Left: CT. Right: PSMA PET, same axial level, [18F]PSMA-1007 tracer.
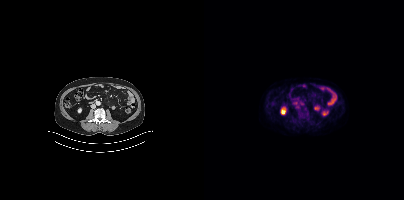
Negative for PSMA-avid disease on this slice.